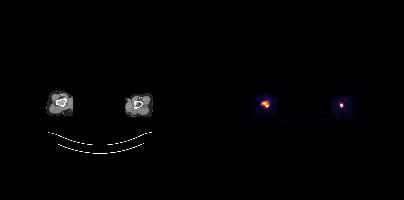
Paired axial CT (left) and PSMA PET (right), [18F]PSMA-1007 tracer. An anonymization step blacked out a rectangle over the head in this scan.
Coordinates are pixels of the whole 404×200 image, on the PET (right) panel. PSMA-avid tumor lesion bounding boxes:
| # | x0 | y0 | x1 | y1 |
|---|---|---|---|---|
| 1 | 261 | 101 | 269 | 107 |
| 2 | 340 | 103 | 343 | 107 |